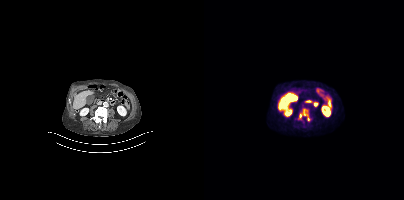
Two-panel axial: CT | PSMA PET, 18F-PSMA tracer. Coordinates are pixels of the whole 404×200 image, on the PET (right) panel. PSMA-avid tumor lesion bounding box (x1, y1, x2, y2): x1=298 y1=108 x2=310 y2=121.